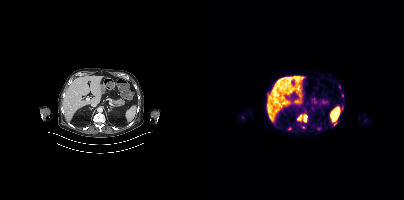
modality: PSMA PET/CT | tracer: [18F]PSMA-1007 | view: axial | PET matrix: 200×200
Coordinates are pixels of the whole 404×200 image, on the PET (right) panel. (showing 8 of 9 foci) PSMA-avid tumor lesion bounding box (x0,y0,x1,y1): [304,115,306,121]. Small PSMA-avid foci (2 to 4 PET voxels across) near (center x, center y): (289, 128), (303, 127), (318, 129), (342, 95), (299, 119), (334, 124), (342, 106).